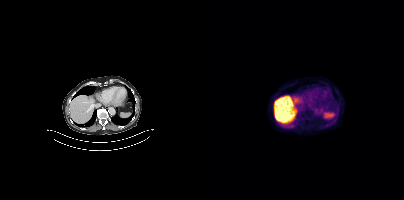
{"modality":"PSMA PET/CT","view":"axial","tracer":"18F-PSMA","image_size":[404,200],"boxes_on":"pet_panel","coord_format":"x0,y0,x1,y1","psma_avid_lesions":false}